- Left: CT. Right: PSMA PET, same axial level, [68Ga]Ga-PSMA-11 tracer
- acquired on GE Discovery 690
- slice position z = -1003 mm
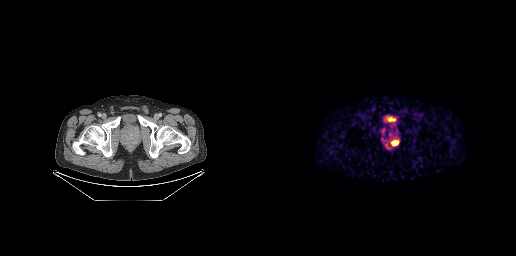
Findings: Coordinates are pixels of the whole 516×256 image, on the PET (right) panel. PSMA-avid tumor lesion bounding box (x1, y1, x2, y2): x1=392 y1=141 x2=398 y2=145.